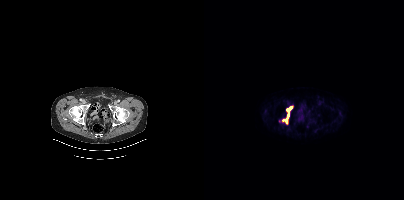
Paired axial CT (left) and PSMA PET (right), 18F-PSMA tracer. Slice position z = -1399 mm. PET matrix 200×200, 4.1 mm in-plane voxel size. Coordinates are pixels of the whole 404×200 image, on the PET (right) panel. PSMA-avid tumor lesion bounding boxes (x1, y1, x2, y2): x1=287 y1=106 x2=292 y2=118 | x1=282 y1=119 x2=287 y2=123. Small PSMA-avid focus (2 to 4 PET voxels across) near (center x, center y): (279, 121).